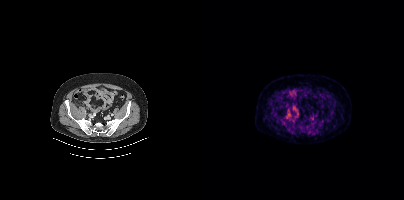
- Paired axial CT (left) and PSMA PET (right), 18F-PSMA tracer
- acquired on Siemens Biograph mCT Flow 20
- slice 151 of 454
Findings: Coordinates are pixels of the whole 404×200 image, on the PET (right) panel. (showing 1 of 2 foci) Small PSMA-avid focus (2 to 4 PET voxels across) near (center x, center y): (288, 114).